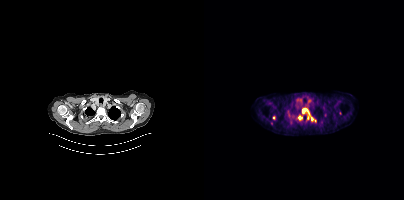
{"modality":"PSMA PET/CT","view":"axial","tracer":"18F-PSMA","image_size":[404,200],"boxes_on":"pet_panel","coord_format":"x0,y0,x1,y1","partial":true,"lesion_bboxes":[[302,107,316,121],[298,115,302,120]],"small_foci_centers":[[273,117]]}